Paired axial CT (left) and PSMA PET (right), 18F tracer. Slice position z = -1351 mm. PET matrix 200×200, 4.1 mm in-plane voxel size.
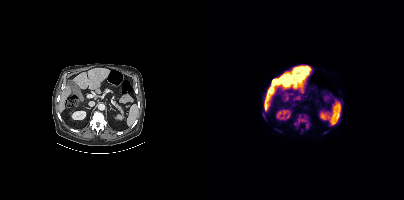
Coordinates are pixels of the whole 404×200 image, on the PET (right) panel. PSMA-avid tumor lesion bounding boxes (x0,y0,x1,y1): [294,114,310,129] [262,115,265,119] [301,129,302,133]. Small PSMA-avid focus (2 to 4 PET voxels across) near (center x, center y): (297, 97).